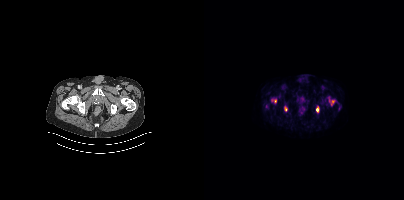
Coordinates are pixels of the whole 404×200 image, on the PET (right) panel. (showing 4 of 6 foci) PSMA-avid tumor lesion bounding box (x1, y1, x2, y2): x1=316 y1=107 x2=318 y2=111. Small PSMA-avid foci (2 to 4 PET voxels across) near (center x, center y): (333, 101); (275, 101); (285, 109). Two-panel axial: CT | PSMA PET, 18F-PSMA tracer. Acquired on Siemens Biograph mCT Flow 20. Slice position z = -1482 mm. PET matrix 200×200, 4.1 mm in-plane voxel size.